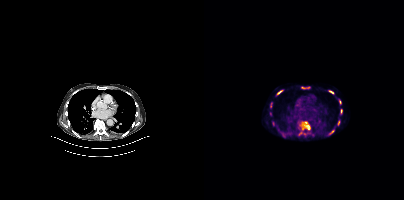
Coordinates are pixels of the whole 404×200 image, on the PET (right) panel. PSMA-avid tumor lesion bounding boxes (x0, y0)-(x1, y1): (300, 121)-(310, 130); (301, 86)-(310, 89); (276, 90)-(283, 95); (328, 90)-(334, 94); (340, 109)-(342, 114); (339, 99)-(341, 104); (337, 120)-(340, 125); (330, 130)-(334, 134). Small PSMA-avid foci (2 to 4 PET voxels across) near (center x, center y): (271, 104); (300, 133); (304, 133).